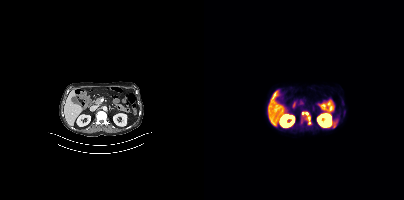
{"modality":"PSMA PET/CT","view":"axial","tracer":"18F-PSMA","image_size":[404,200],"boxes_on":"pet_panel","coord_format":"x0,y0,x1,y1","lesion_bboxes":[[301,112,310,124],[343,111,345,116]]}